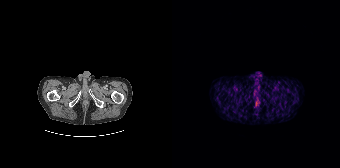
Technique: Two-panel axial: CT | PSMA PET, 68Ga tracer. acquired on Siemens Biograph 64-4R TruePoint. slice position z = -586 mm.
Findings: Negative for PSMA-avid disease on this slice.